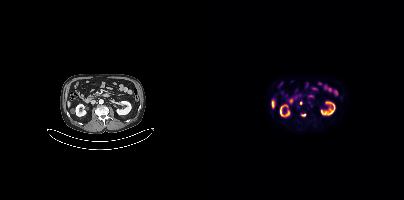
Coordinates are pixels of the whole 404×200 image, on the PET (right) panel. (showing 1 of 2 foci) Small PSMA-avid focus (2 to 4 PET voxels across) near (center x, center y): (300, 102).